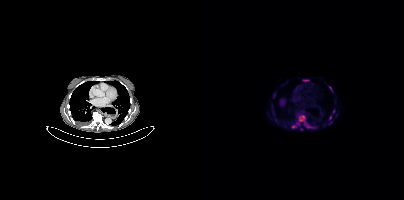
modality: PSMA PET/CT | tracer: 18F | view: axial
Coordinates are pixels of the whole 404×200 image, on the PET (right) panel. (showing 9 of 11 foci) PSMA-avid tumor lesion bounding boxes (x1, y1, x2, y2): x1=299 y1=115 x2=311 y2=127; x1=313 y1=126 x2=317 y2=128; x1=273 y1=93 x2=275 y2=98; x1=292 y1=125 x2=296 y2=128; x1=303 y1=80 x2=308 y2=81; x1=329 y1=86 x2=332 y2=90. Small PSMA-avid foci (2 to 4 PET voxels across) near (center x, center y): (330, 117); (333, 111); (298, 123).